Paired axial CT (left) and PSMA PET (right), 18F tracer. Acquired on Siemens Biograph mCT Flow 20. Slice 292 of 423. PET matrix 200×200, 4.1 mm in-plane voxel size.
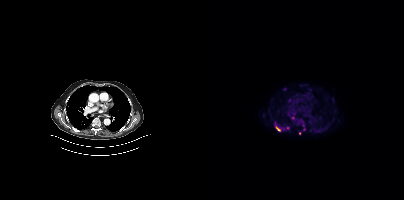
Coordinates are pixels of the whole 404×200 image, on the PET (right) panel. PSMA-avid tumor lesion bounding box (x0, y0)-(x1, y1): (276, 127)-(280, 130). Small PSMA-avid foci (2 to 4 PET voxels across) near (center x, center y): (284, 89) | (287, 128) | (299, 133) | (292, 117).